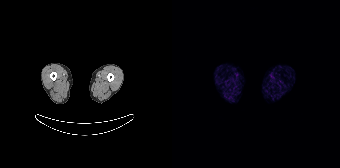
Technique: Left: CT. Right: PSMA PET, same axial level, [68Ga]Ga-PSMA-11 tracer. acquired on Siemens Biograph 64-4R TruePoint. slice position z = -1038 mm. PET matrix 168×168, 4.1 mm in-plane voxel size.
Findings: No PSMA-avid tumor lesions on this slice.